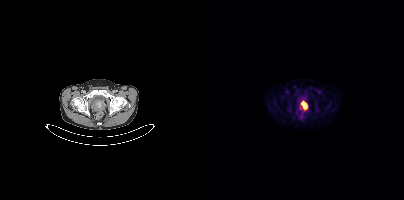
Coordinates are pixels of the whole 404×200 image, on the PET (right) panel. PSMA-avid tumor lesion bounding box (x0, y0)-(x1, y1): (300, 100)-(307, 110).